Technique: Left: CT. Right: PSMA PET, same axial level, 18F-PSMA tracer. acquired on Siemens Biograph 64-4R TruePoint. PET matrix 168×168, 4.1 mm in-plane voxel size.
Note: An anonymization step blacked out a rectangle over the head in this scan.
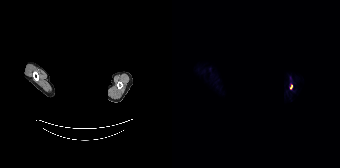
Findings: Coordinates are pixels of the whole 340×168 image, on the PET (right) panel. Small PSMA-avid focus (2 to 4 PET voxels across) near (center x, center y): (291, 86).